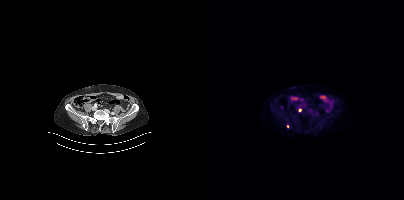
Coordinates are pixels of the whole 404×200 image, on the PET (right) panel. Small PSMA-avid foci (2 to 4 PET voxels across) near (center x, center y): (287, 126); (299, 110). Two-panel axial: CT | PSMA PET, 18F-PSMA tracer. Acquired on Siemens Biograph mCT Flow 20.